- Left: CT. Right: PSMA PET, same axial level, 18F-PSMA tracer
- acquired on Siemens Biograph mCT Flow 20
- slice 34 of 423
- PET matrix 200×200, 4.1 mm in-plane voxel size
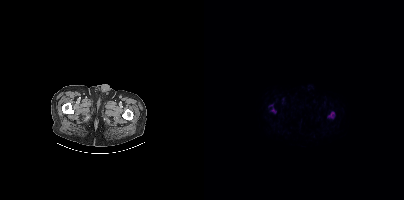
Findings: Coordinates are pixels of the whole 404×200 image, on the PET (right) panel. (showing 2 of 3 foci) PSMA-avid tumor lesion bounding boxes (x0, y0)-(x1, y1): (328, 112)-(334, 118); (271, 108)-(276, 112).